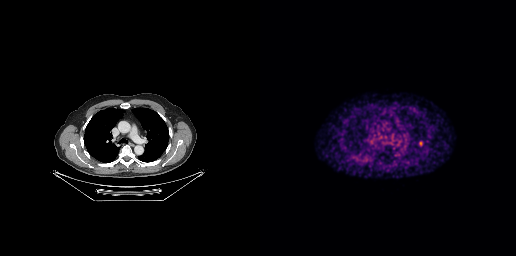
{"modality":"PSMA PET/CT","view":"axial","tracer":"[68Ga]Ga-PSMA-11","image_size":[516,256],"boxes_on":"pet_panel","coord_format":"x0,y0,x1,y1","lesion_bboxes":[[419,141,422,145]]}